- Paired axial CT (left) and PSMA PET (right), 18F-PSMA tracer
- acquired on GE Discovery 690
- slice 25 of 263
- PET matrix 256×256, 2.7 mm in-plane voxel size
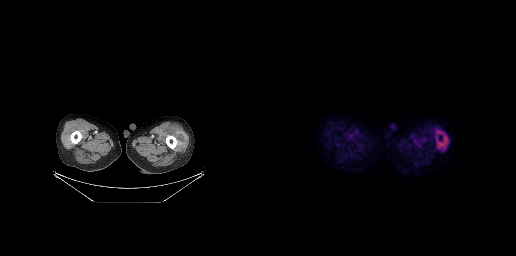
Findings: This slice has no annotated PSMA-avid lesion.